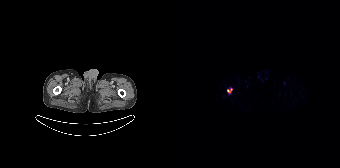
Findings: Coordinates are pixels of the whole 340×168 image, on the PET (right) panel. PSMA-avid tumor lesion bounding box (x0,y0,x1,y1): [227,87,232,94].
Technique: Left: CT. Right: PSMA PET, same axial level, 18F tracer. acquired on Siemens Biograph 64-4R TruePoint. slice 6 of 165.